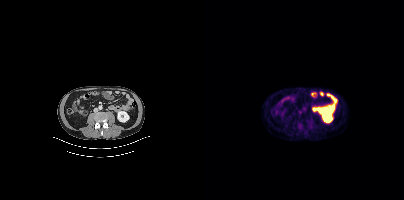
Coordinates are pixels of the whole 404×200 image, on the PET (right) panel. (showing 3 of 4 foci) PSMA-avid tumor lesion bounding boxes (x1, y1, x2, y2): x1=306 y1=119 x2=310 y2=122 | x1=299 y1=112 x2=302 y2=117. Small PSMA-avid focus (2 to 4 PET voxels across) near (center x, center y): (304, 112).